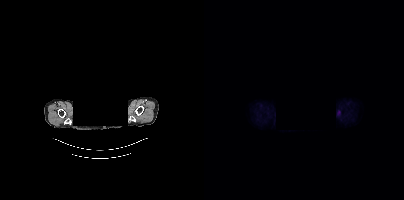
{"image_size":[404,200],"boxes_on":"pet_panel","coord_format":"x0,y0,x1,y1","psma_avid_lesions":false,"modality":"PSMA PET/CT","view":"axial","tracer":"18F","redaction":"head region blacked out before release"}